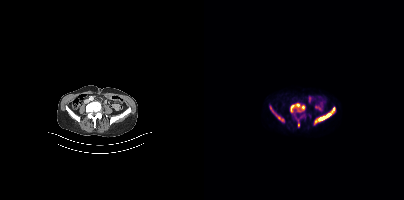
{"modality":"PSMA PET/CT","view":"axial","tracer":"18F-PSMA","image_size":[404,200],"boxes_on":"pet_panel","coord_format":"x0,y0,x1,y1","partial":true,"lesion_bboxes":[[290,103,305,112],[314,106,335,124],[276,115,284,121],[270,107,273,112]],"small_foci_centers":[[298,124]]}